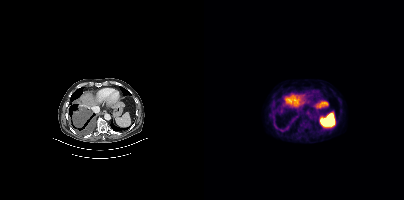
{"modality":"PSMA PET/CT","view":"axial","tracer":"[18F]PSMA-1007","image_size":[404,200],"boxes_on":"pet_panel","coord_format":"x0,y0,x1,y1","lesion_bboxes":[[274,124,289,131]],"small_foci_centers":[[292,119]]}